modality: PSMA PET/CT | tracer: [18F]PSMA-1007 | view: axial | PET matrix: 200×200
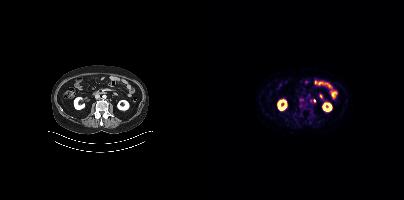
Coordinates are pixels of the whole 404×200 image, on the PET (right) panel. Small PSMA-avid foci (2 to 4 PET voxels across) near (center x, center y): (314, 100) | (310, 100).